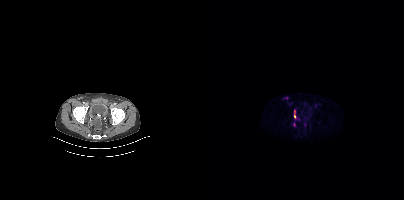
Coordinates are pixels of the whole 404×200 image, on the PET (right) panel. (showing 2 of 3 foci) PSMA-avid tumor lesion bounding box (x0, y0)-(x1, y1): (294, 110)-(295, 118). Small PSMA-avid focus (2 to 4 PET voxels across) near (center x, center y): (286, 97).